modality: PSMA PET/CT | tracer: [18F]PSMA-1007 | view: axial | PET matrix: 200×200
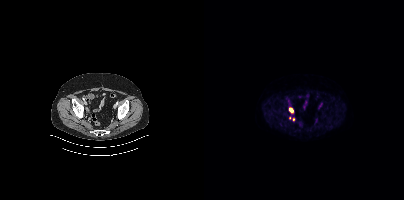
Coordinates are pixels of the whole 404×200 image, on the PET (right) panel. PSMA-avid tumor lesion bounding box (x0, y0)-(x1, y1): (289, 107)-(293, 113). Small PSMA-avid foci (2 to 4 PET voxels across) near (center x, center y): (293, 119) / (289, 117).